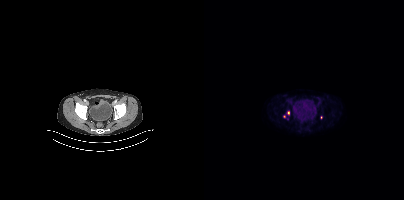
Technique: Two-panel axial: CT | PSMA PET, [18F]PSMA-1007 tracer. PET matrix 200×200, 4.1 mm in-plane voxel size.
Findings: Coordinates are pixels of the whole 404×200 image, on the PET (right) panel. (showing 2 of 3 foci) Small PSMA-avid foci (2 to 4 PET voxels across) near (center x, center y): (288, 112); (321, 117).